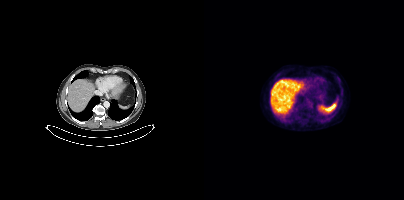
modality: PSMA PET/CT | tracer: 18F | view: axial
No PSMA-avid tumor lesions on this slice.